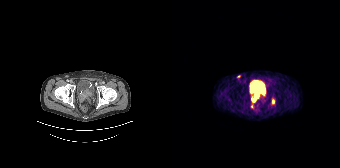
Coordinates are pixels of the whole 340×168 image, on the PET (right) panel. PSMA-avid tumor lesion bounding boxes (x0,y0,x1,y1): [252,91,258,101]; [272,99,274,103]. Small PSMA-avid foci (2 to 4 PET voxels across) near (center x, center y): (238, 76); (251, 106).